Technique: Left: CT. Right: PSMA PET, same axial level, [18F]PSMA-1007 tracer. acquired on Siemens Biograph mCT Flow 20. slice position z = -1580 mm. PET matrix 200×200, 4.1 mm in-plane voxel size.
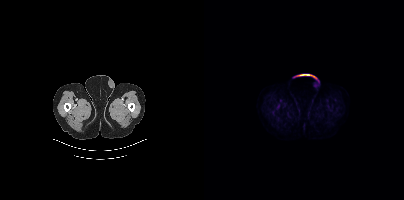
Findings: Negative for PSMA-avid disease on this slice.